modality: PSMA PET/CT | tracer: 18F-PSMA | view: axial
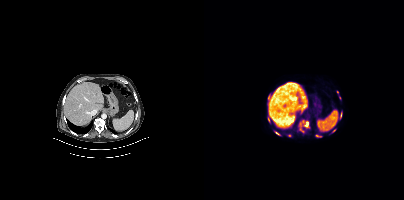
Coordinates are pixels of the whole 404×200 image, on the PET (right) panel. (showing 4 of 5 foci) PSMA-avid tumor lesion bounding boxes (x0,y0,x1,y1): [305,122,308,126], [275,132,279,135]. Small PSMA-avid foci (2 to 4 PET voxels across) near (center x, center y): (340, 116), (317, 135).